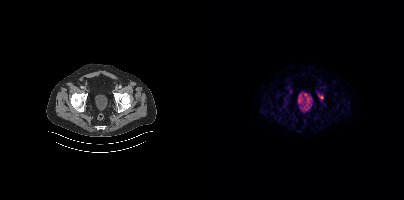
- Paired axial CT (left) and PSMA PET (right), 18F tracer
- acquired on Siemens Biograph mCT Flow 20
Findings: Coordinates are pixels of the whole 404×200 image, on the PET (right) panel. PSMA-avid tumor lesion bounding box (x0, y0)-(x1, y1): (320, 95)-(323, 99).